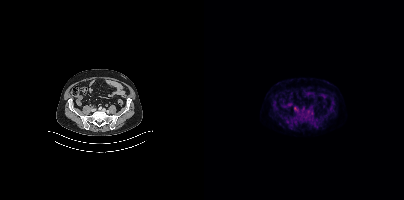
- Left: CT. Right: PSMA PET, same axial level, [18F]PSMA-1007 tracer
Findings: Coordinates are pixels of the whole 404×200 image, on the PET (right) panel. PSMA-avid tumor lesion bounding box (x0, y0)-(x1, y1): (294, 107)-(298, 111).